Paired axial CT (left) and PSMA PET (right), [18F]PSMA-1007 tracer. Acquired on Siemens Biograph mCT Flow 20.
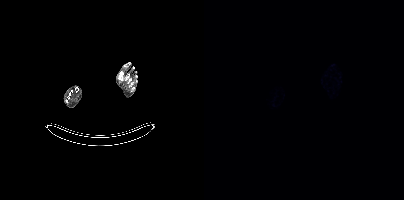
No tumor lesions annotated on this slice.